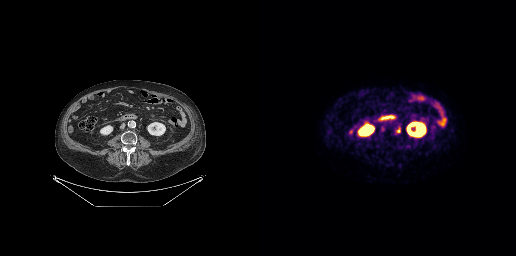
Coordinates are pixels of the whole 516×256 image, on the PET (right) panel. PSMA-avid tumor lesion bounding boxes (x0,y0,x1,y1): [381,126,384,131], [396,127,400,132]. Paired axial CT (left) and PSMA PET (right), 18F tracer. Acquired on GE Discovery 690. Slice position z = -629 mm. PET matrix 256×256, 2.7 mm in-plane voxel size.